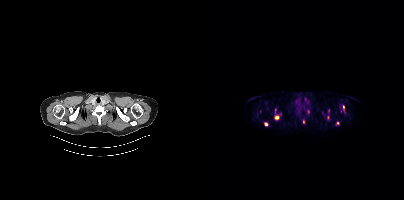
- Two-panel axial: CT | PSMA PET, 18F-PSMA tracer
- acquired on Siemens Biograph mCT Flow 20
- slice position z = -366 mm
- PET matrix 200×200, 4.1 mm in-plane voxel size
Findings: Coordinates are pixels of the whole 404×200 image, on the PET (right) panel. (showing 4 of 6 foci) Small PSMA-avid foci (2 to 4 PET voxels across) near (center x, center y): (276, 117) (265, 123) (343, 107) (308, 111).